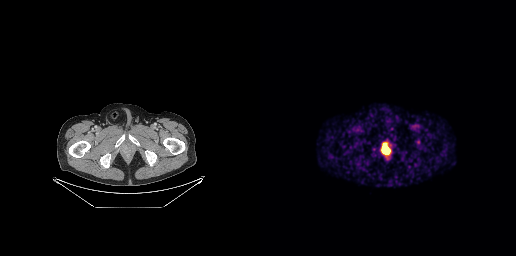
{"modality":"PSMA PET/CT","view":"axial","tracer":"68Ga","image_size":[516,256],"boxes_on":"pet_panel","coord_format":"x0,y0,x1,y1","lesion_bboxes":[[381,142,390,153]]}